modality: PSMA PET/CT | tracer: [18F]PSMA-1007 | view: axial
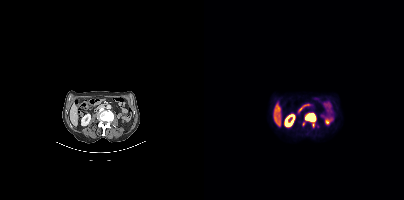
Coordinates are pixels of the whole 404×200 image, on the PET (right) panel. (showing 2 of 3 foci) PSMA-avid tumor lesion bounding box (x0, y0)-(x1, y1): (306, 114)-(315, 122). Small PSMA-avid focus (2 to 4 PET voxels across) near (center x, center y): (313, 125).